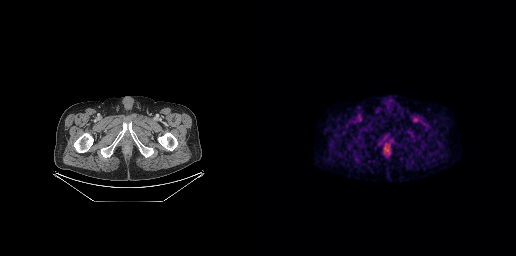
{"modality":"PSMA PET/CT","view":"axial","tracer":"18F","image_size":[516,256],"boxes_on":"pet_panel","coord_format":"x0,y0,x1,y1","psma_avid_lesions":false}